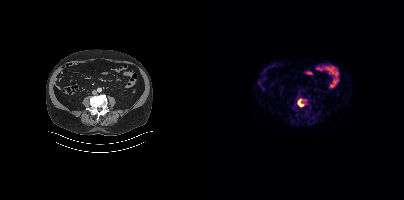
Two-panel axial: CT | PSMA PET, 18F tracer. Acquired on Siemens Biograph mCT Flow 20.
Coordinates are pixels of the whole 404×200 image, on the PET (right) panel. PSMA-avid tumor lesion bounding boxes:
| # | x0 | y0 | x1 | y1 |
|---|---|---|---|---|
| 1 | 298 | 99 | 303 | 106 |